Left: CT. Right: PSMA PET, same axial level, 18F-PSMA tracer.
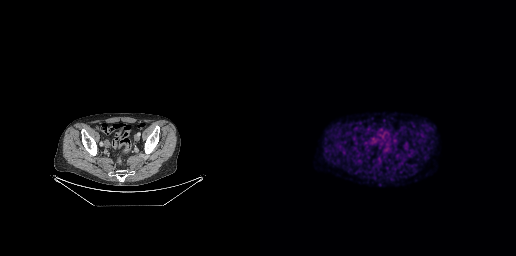
Negative for PSMA-avid disease on this slice.